modality: PSMA PET/CT | tracer: 18F | view: axial | PET matrix: 200×200
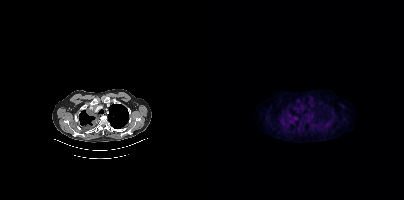
Coordinates are pixels of the whole 404×200 image, on the PET (right) panel. PSMA-avid tumor lesion bounding box (x0,y0,x1,y1): [293,117,297,120].